modality: PSMA PET/CT | tracer: [18F]PSMA-1007 | view: axial | PET matrix: 256×256
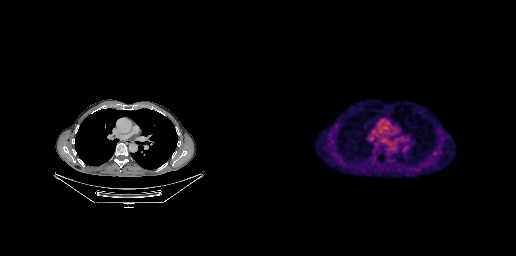
Coordinates are pixels of the whole 516×256 image, on the PET (right) panel. Small PSMA-avid focus (2 to 4 PET voxels across) near (center x, center y): (433, 154).